Technique: Two-panel axial: CT | PSMA PET, 18F tracer. acquired on GE Discovery 690. slice 81 of 263. PET matrix 256×256, 2.7 mm in-plane voxel size.
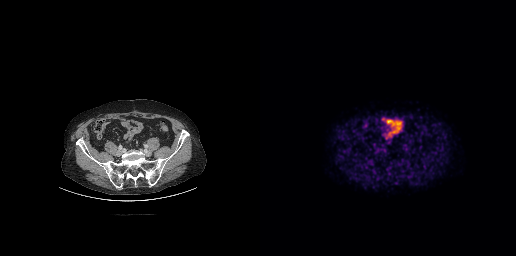
Findings: No PSMA-avid tumor lesions on this slice.